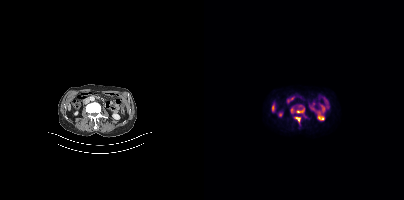
Technique: Left: CT. Right: PSMA PET, same axial level, [18F]PSMA-1007 tracer. acquired on Siemens Biograph mCT Flow 20.
Findings: Coordinates are pixels of the whole 404×200 image, on the PET (right) panel. PSMA-avid tumor lesion bounding boxes (x0, y0)-(x1, y1): (296, 105)-(304, 113) | (294, 116)-(300, 125) | (291, 108)-(294, 113).